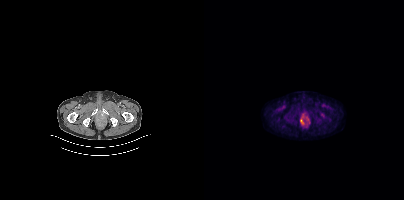
Left: CT. Right: PSMA PET, same axial level, 18F tracer. Slice 46 of 387. PET matrix 200×200, 4.1 mm in-plane voxel size. Only PSMA-avid lesion pieces thinner than 2 PET voxels on this slice (not listed).